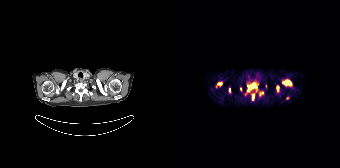
Coordinates are pixels of the whole 340×168 image, on the PET (right) panel. (showing 7 of 9 foci) PSMA-avid tumor lesion bounding boxes (x0,y0,x1,y1): [249,84,256,88]; [259,91,263,96]; [287,80,291,84]; [283,81,286,85]; [217,83,221,85]; [277,86,278,90]. Small PSMA-avid focus (2 to 4 PET voxels across) near (center x, center y): (229, 90).